Two-panel axial: CT | PSMA PET, [18F]PSMA-1007 tracer. Acquired on Siemens Biograph 64-4R TruePoint. Slice position z = -640 mm. PET matrix 168×168, 4.1 mm in-plane voxel size.
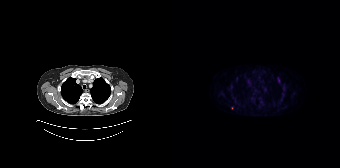
Coordinates are pixels of the whole 340×168 image, on the PET (right) panel. (showing 2 of 3 foci) Small PSMA-avid foci (2 to 4 PET voxels across) near (center x, center y): (222, 94), (232, 108).